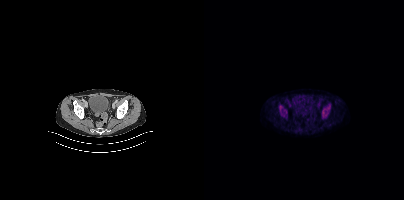
- Two-panel axial: CT | PSMA PET, [18F]PSMA-1007 tracer
- acquired on Siemens Biograph mCT Flow 20
- PET matrix 200×200, 4.1 mm in-plane voxel size
Findings: Only PSMA-avid lesion pieces thinner than 2 PET voxels on this slice (not listed).